Left: CT. Right: PSMA PET, same axial level, [18F]PSMA-1007 tracer. PET matrix 256×256, 2.7 mm in-plane voxel size.
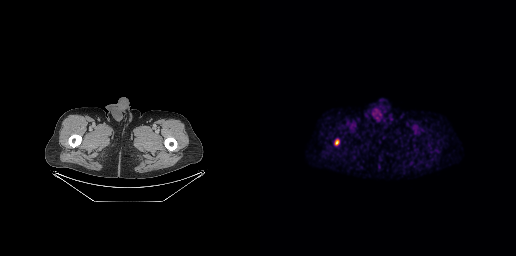
Coordinates are pixels of the whole 516×256 image, on the PET (right) panel. PSMA-avid tumor lesion bounding box (x1, y1, x2, y2): x1=335 y1=140 x2=338 y2=144.